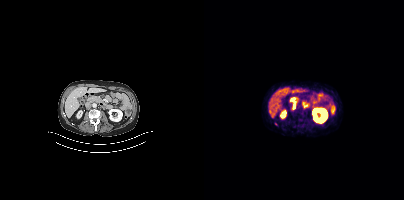
Coordinates are pixels of the whole 404×200 image, on the PET (right) panel. PSMA-avid tumor lesion bounding box (x0,y0,x1,y1): [293,104,295,108]. Small PSMA-avid focus (2 to 4 PET voxels across) near (center x, center y): (304, 106).
modality: PSMA PET/CT | tracer: [68Ga]Ga-PSMA-11 | view: axial | PET matrix: 200×200